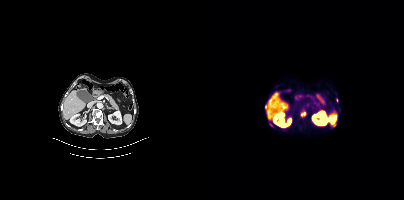
Coordinates are pixels of the whole 404×200 image, on the PET (right) panel. (showing 4 of 5 foci) PSMA-avid tumor lesion bounding boxes (x0,y0,x1,y1): [301,111,305,116]; [332,123,336,126]; [265,105,266,110]. Small PSMA-avid focus (2 to 4 PET voxels across) near (center x, center y): (271, 125).